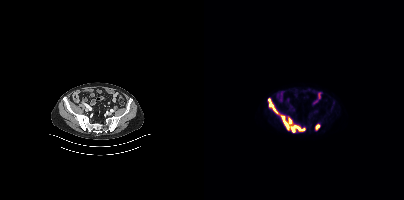
Coordinates are pixels of the whole 404×200 image, on the PET (right) panel. PSMA-avid tumor lesion bounding box (x0,y0,x1,y1): [268,99,305,132]. Small PSMA-avid focus (2 to 4 PET voxels across) near (center x, center y): (317, 126).